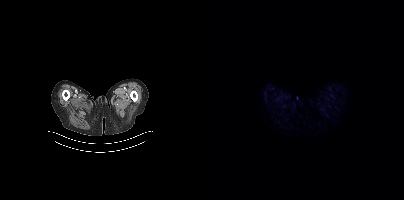
No PSMA-avid tumor lesions on this slice.